- Left: CT. Right: PSMA PET, same axial level, 18F-PSMA tracer
- acquired on GE Discovery 690
- slice 97 of 263
- PET matrix 256×256, 2.7 mm in-plane voxel size
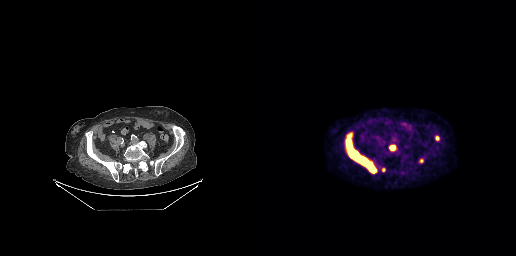
Findings: Coordinates are pixels of the whole 516×256 image, on the PET (right) panel. PSMA-avid tumor lesion bounding boxes (x1, y1, x2, y2): x1=345 y1=132 x2=377 y2=173; x1=389 y1=144 x2=396 y2=151; x1=435 y1=136 x2=439 y2=140. Small PSMA-avid foci (2 to 4 PET voxels across) near (center x, center y): (383, 169); (421, 161).